Left: CT. Right: PSMA PET, same axial level, 18F tracer. PET matrix 200×200, 4.1 mm in-plane voxel size.
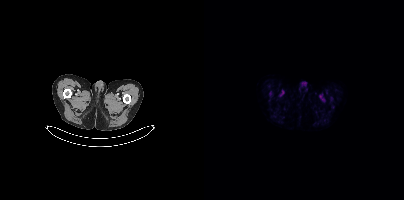
This slice has no annotated PSMA-avid lesion.